Two-panel axial: CT | PSMA PET, [18F]PSMA-1007 tracer. Acquired on Siemens Biograph mCT Flow 20.
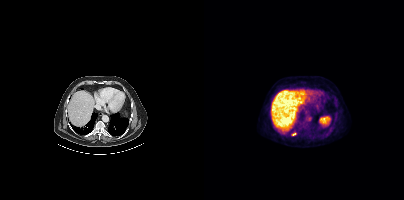
Coordinates are pixels of the whole 404×200 image, on the PET (right) panel. PSMA-avid tumor lesion bounding boxes:
| # | x0 | y0 | x1 | y1 |
|---|---|---|---|---|
| 1 | 292 | 133 | 296 | 135 |